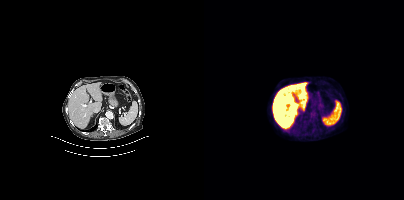
Negative for PSMA-avid disease on this slice. Two-panel axial: CT | PSMA PET, 18F-PSMA tracer. Slice 213 of 401.